Paired axial CT (left) and PSMA PET (right), 18F tracer. Acquired on Siemens Biograph mCT Flow 20. Slice 231 of 421.
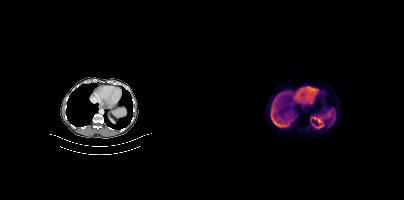
Negative for PSMA-avid disease on this slice.